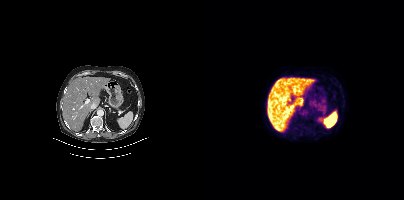
No tumor lesions annotated on this slice. Paired axial CT (left) and PSMA PET (right), [18F]PSMA-1007 tracer.